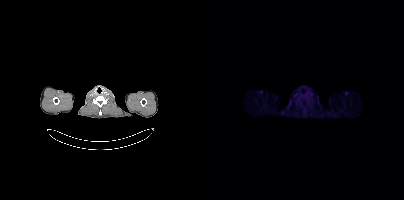
- Two-panel axial: CT | PSMA PET, 18F-PSMA tracer
- acquired on Siemens Biograph mCT Flow 20
- PET matrix 200×200, 4.1 mm in-plane voxel size
Findings: Negative for PSMA-avid disease on this slice.